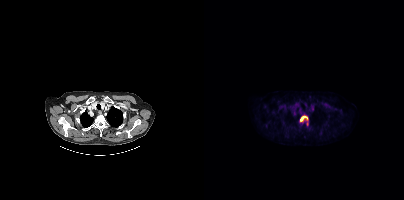
{"modality":"PSMA PET/CT","view":"axial","tracer":"[18F]PSMA-1007","image_size":[404,200],"boxes_on":"pet_panel","coord_format":"x0,y0,x1,y1","partial":true,"lesion_bboxes":[[300,115,308,122]]}